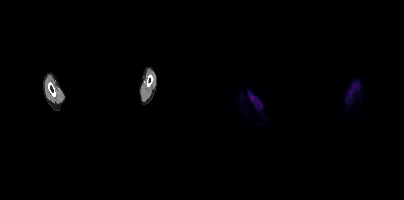
Findings: No tumor lesions annotated on this slice.
- Two-panel axial: CT | PSMA PET, [18F]PSMA-1007 tracer
- PET matrix 200×200, 4.1 mm in-plane voxel size
- face de-identified by blanking a block of the head